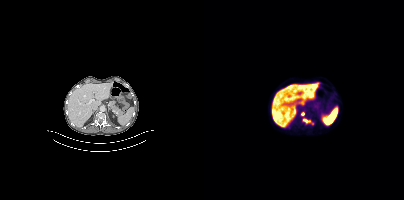
Two-panel axial: CT | PSMA PET, [18F]PSMA-1007 tracer. Slice position z = 224 mm.
Coordinates are pixels of the whole 404×200 image, on the PET (right) panel. PSMA-avid tumor lesion bounding boxes:
| # | x0 | y0 | x1 | y1 |
|---|---|---|---|---|
| 1 | 303 | 119 | 310 | 122 |
Small PSMA-avid foci (2 to 4 PET voxels across) near (center x, center y): (302, 113); (312, 123).